Left: CT. Right: PSMA PET, same axial level, 68Ga tracer. Acquired on GE Discovery 690. Slice 138 of 189. PET matrix 256×256, 2.7 mm in-plane voxel size.
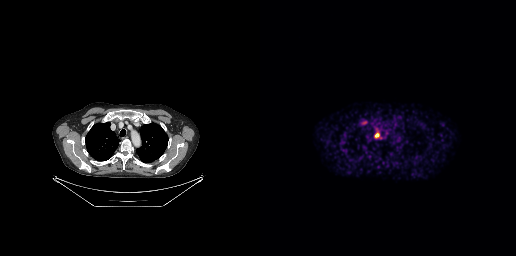
Coordinates are pixels of the whole 516×256 image, on the PET (right) panel. PSMA-avid tumor lesion bounding boxes:
| # | x0 | y0 | x1 | y1 |
|---|---|---|---|---|
| 1 | 375 | 133 | 379 | 137 |